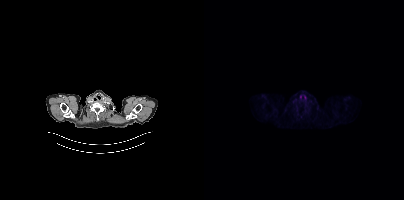
Negative for PSMA-avid disease on this slice.
modality: PSMA PET/CT | tracer: [18F]PSMA-1007 | view: axial | PET matrix: 200×200